Paired axial CT (left) and PSMA PET (right), 18F tracer. Slice 292 of 377.
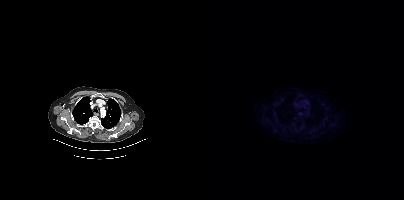
No tumor lesions annotated on this slice.